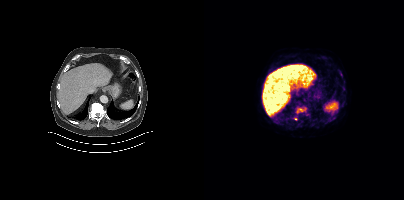
{"image_size":[404,200],"boxes_on":"pet_panel","coord_format":"x0,y0,x1,y1","partial":true,"lesion_bboxes":[[298,107,306,112]],"modality":"PSMA PET/CT","view":"axial","tracer":"[18F]PSMA-1007"}